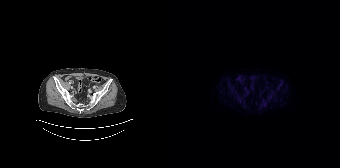
{"image_size":[340,168],"boxes_on":"pet_panel","coord_format":"x0,y0,x1,y1","psma_avid_lesions":false,"modality":"PSMA PET/CT","view":"axial","tracer":"[18F]PSMA-1007"}